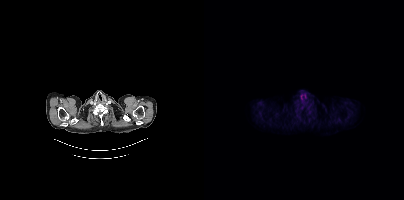
{"modality":"PSMA PET/CT","view":"axial","tracer":"[18F]PSMA-1007","image_size":[404,200],"boxes_on":"pet_panel","coord_format":"x0,y0,x1,y1","psma_avid_lesions":false}